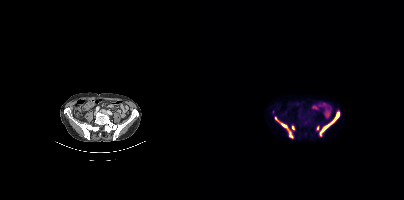
Coordinates are pixels of the whole 404×200 image, on the PET (right) panel. PSMA-avid tumor lesion bounding boxes:
| # | x0 | y0 | x1 | y1 |
|---|---|---|---|---|
| 1 | 320 | 112 | 339 | 134 |
| 2 | 275 | 117 | 293 | 138 |
Small PSMA-avid foci (2 to 4 PET voxels across) near (center x, center y): (293, 127); (317, 128).
Two-panel axial: CT | PSMA PET, [18F]PSMA-1007 tracer. PET matrix 200×200, 4.1 mm in-plane voxel size.